Technique: Left: CT. Right: PSMA PET, same axial level, [18F]PSMA-1007 tracer. acquired on Siemens Biograph mCT Flow 20. slice position z = -1640 mm. PET matrix 200×200, 4.1 mm in-plane voxel size.
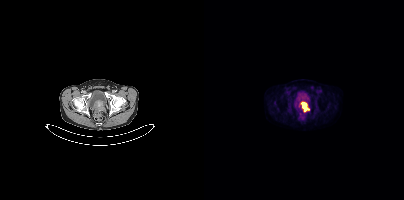
Findings: Coordinates are pixels of the whole 404×200 image, on the PET (right) panel. PSMA-avid tumor lesion bounding box (x1, y1, x2, y2): x1=300 y1=101 x2=309 y2=112.